- Left: CT. Right: PSMA PET, same axial level, [18F]PSMA-1007 tracer
- acquired on Siemens Biograph mCT Flow 20
- PET matrix 200×200, 4.1 mm in-plane voxel size
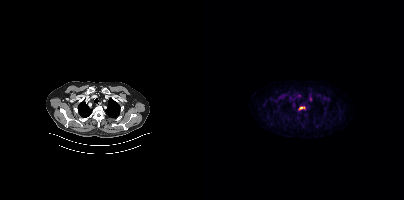
Findings: Coordinates are pixels of the whole 404×200 image, on the PET (right) panel. PSMA-avid tumor lesion bounding box (x0,y0,x1,y1): [299,106,304,109].